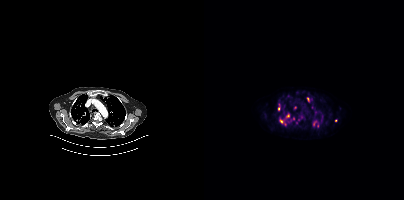
Coordinates are pixels of the whole 404×200 image, on the PET (right) panel. (showing 9 of 13 foci) PSMA-avid tumor lesion bounding boxes (x1, y1, x2, y2): x1=313 y1=120 x2=319 y2=127 / x1=279 y1=119 x2=286 y2=125 / x1=278 y1=104 x2=280 y2=110 / x1=299 y1=117 x2=303 y2=120 / x1=307 y1=97 x2=309 y2=101 / x1=321 y1=117 x2=322 y2=121. Small PSMA-avid foci (2 to 4 PET voxels across) near (center x, center y): (293, 118) / (335, 120) / (288, 95).